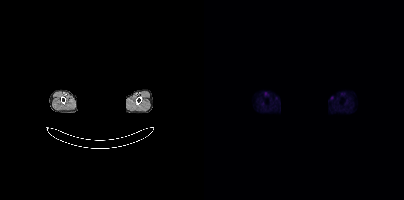
Findings: No tumor lesions annotated on this slice.
Technique: Left: CT. Right: PSMA PET, same axial level, 18F tracer.
Note: De-identified by setting a box covering the face to black before release.